The face region was removed for patient privacy by blanking a rectangle over the head.
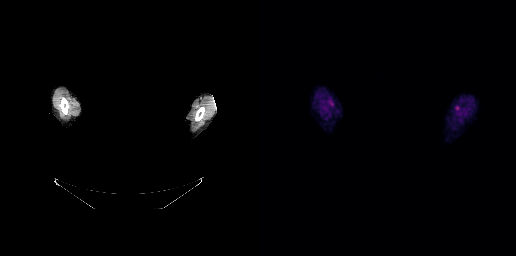
This slice has no annotated PSMA-avid lesion.